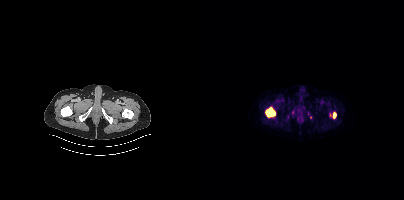
Paired axial CT (left) and PSMA PET (right), 18F tracer. PET matrix 200×200, 4.1 mm in-plane voxel size.
Coordinates are pixels of the whole 404×200 image, on the PET (right) panel. PSMA-avid tumor lesion bounding boxes:
| # | x0 | y0 | x1 | y1 |
|---|---|---|---|---|
| 1 | 265 | 107 | 275 | 116 |
| 2 | 333 | 112 | 336 | 118 |